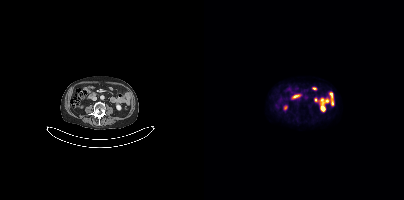
modality: PSMA PET/CT | tracer: 18F-PSMA | view: axial
This slice has no annotated PSMA-avid lesion.